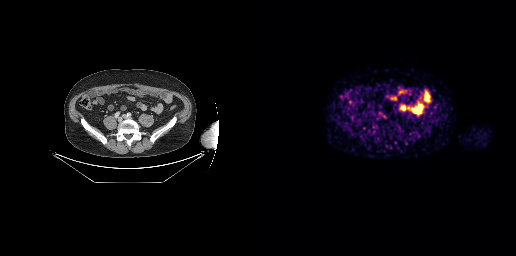
Technique: Two-panel axial: CT | PSMA PET, 68Ga-PSMA tracer. slice 103 of 263.
Findings: This slice has no annotated PSMA-avid lesion.